- the head region is masked for de-identification
- Two-panel axial: CT | PSMA PET, [68Ga]Ga-PSMA-11 tracer
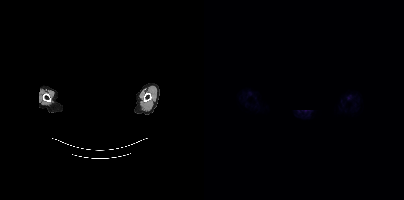
Findings: This slice has no annotated PSMA-avid lesion.